- Two-panel axial: CT | PSMA PET, 18F-PSMA tracer
- acquired on GE Discovery 690
- slice 196 of 263
- PET matrix 256×256, 2.7 mm in-plane voxel size
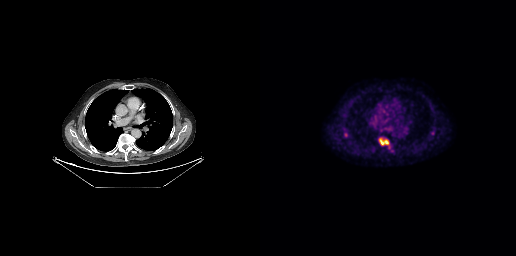
Findings: Coordinates are pixels of the whole 516×256 image, on the PET (right) panel. PSMA-avid tumor lesion bounding box (x1, y1, x2, y2): x1=379 y1=138 x2=388 y2=144. Small PSMA-avid focus (2 to 4 PET voxels across) near (center x, center y): (345, 135).